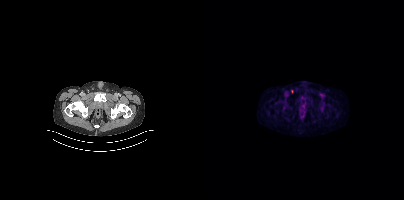
Only PSMA-avid lesion pieces thinner than 2 PET voxels on this slice (not listed).
modality: PSMA PET/CT | tracer: [18F]PSMA-1007 | view: axial